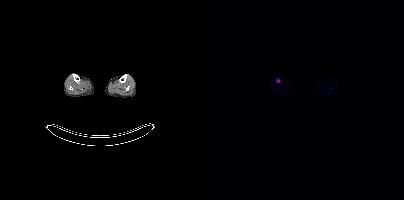
Coordinates are pixels of the whole 404×200 image, on the PET (right) panel. Small PSMA-avid focus (2 to 4 PET voxels across) near (center x, center y): (278, 80).